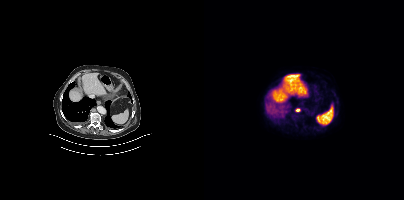
Left: CT. Right: PSMA PET, same axial level, [18F]PSMA-1007 tracer. Acquired on Siemens Biograph mCT Flow 20. Slice position z = -492 mm.
Coordinates are pixels of the whole 404×200 image, on the PET (right) panel. PSMA-avid tumor lesion bounding boxes:
| # | x0 | y0 | x1 | y1 |
|---|---|---|---|---|
| 1 | 296 | 109 | 300 | 111 |